Paired axial CT (left) and PSMA PET (right), [18F]PSMA-1007 tracer. Slice position z = -661 mm.
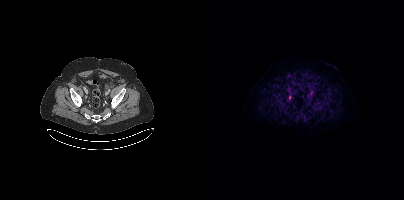
Coordinates are pixels of the whole 404×200 image, on the PET (right) panel. (showing 1 of 2 foci) Small PSMA-avid focus (2 to 4 PET voxels across) near (center x, center y): (289, 97).